- Left: CT. Right: PSMA PET, same axial level, 68Ga-PSMA tracer
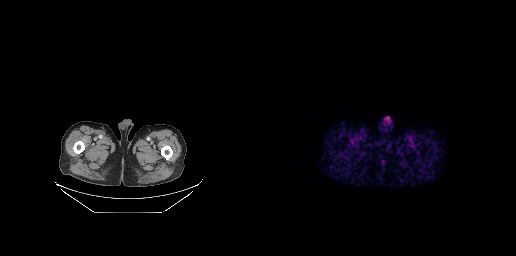
Findings: No tumor lesions annotated on this slice.